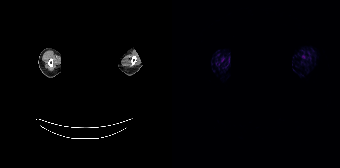
- an anonymization step blacked out a rectangle over the head in this scan
- Paired axial CT (left) and PSMA PET (right), 68Ga tracer
- slice position z = -32 mm
Findings: No PSMA-avid tumor lesions on this slice.